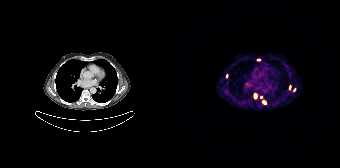
Paired axial CT (left) and PSMA PET (right), 68Ga tracer. Slice position z = -938 mm. PET matrix 168×168, 4.1 mm in-plane voxel size.
Coordinates are pixels of the whole 340×168 image, on the PET (right) panel. PSMA-avid tumor lesion bounding boxes:
| # | x0 | y0 | x1 | y1 |
|---|---|---|---|---|
| 1 | 254 | 94 | 257 | 98 |
Small PSMA-avid foci (2 to 4 PET voxels across) near (center x, center y): (264, 101); (289, 87); (258, 59); (261, 97); (294, 89); (226, 75).